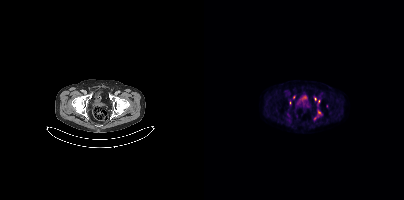
Findings: Coordinates are pixels of the whole 404×200 image, on the PET (right) panel. (showing 4 of 5 foci) Small PSMA-avid foci (2 to 4 PET voxels across) near (center x, center y): (315, 98) / (318, 101) / (290, 102) / (319, 112).
- Two-panel axial: CT | PSMA PET, 18F tracer
- slice 77 of 415
- PET matrix 200×200, 4.1 mm in-plane voxel size